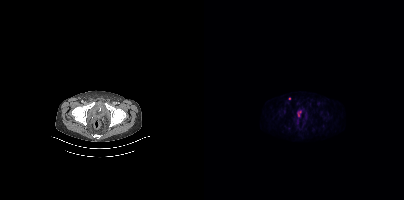
{"modality":"PSMA PET/CT","view":"axial","tracer":"[18F]PSMA-1007","image_size":[404,200],"boxes_on":"pet_panel","coord_format":"x0,y0,x1,y1","lesion_bboxes":[[298,111,301,116]],"small_foci_centers":[[289,98]]}